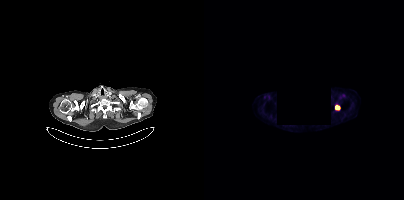
Coordinates are pixels of the whole 404×200 image, on the PET (right) panel. PSMA-avid tumor lesion bounding box (x1, y1, x2, y2): x1=335 y1=106 x2=339 y2=109.
An anonymization step blacked out a rectangle in this scan.